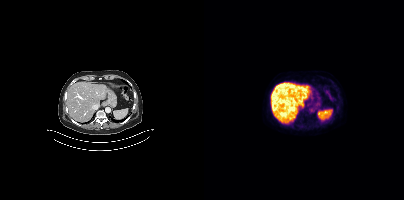
modality: PSMA PET/CT | tracer: 18F | view: axial | PET matrix: 200×200
No tumor lesions annotated on this slice.